- Left: CT. Right: PSMA PET, same axial level, [68Ga]Ga-PSMA-11 tracer
- acquired on GE Discovery 690
- facial anatomy redacted by setting a rectangular region of the head to black
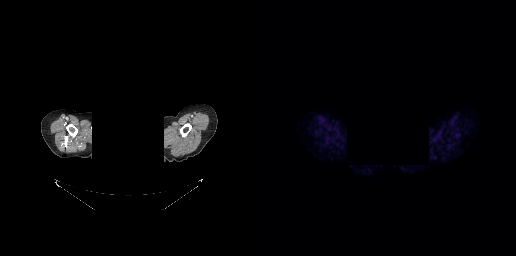
Findings: No PSMA-avid tumor lesions on this slice.